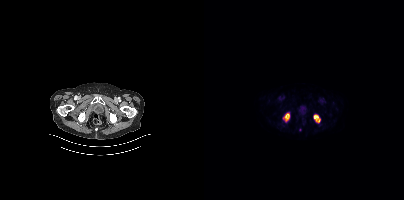
Coordinates are pixels of the whole 404×200 image, on the PET (right) panel. PSMA-avid tumor lesion bounding boxes (x0,y0,x1,y1): [314,115,319,122] [285,113,289,120].